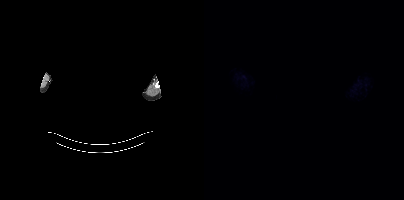
The head region is masked for de-identification. Left: CT. Right: PSMA PET, same axial level, [18F]PSMA-1007 tracer. Slice position z = -334 mm. No tumor lesions annotated on this slice.